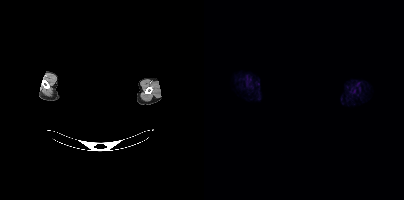
Left: CT. Right: PSMA PET, same axial level, 18F tracer. A rectangle over the head was blacked out to remove identifiable facial features. No PSMA-avid tumor lesions on this slice.